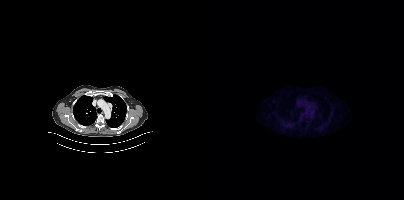
modality: PSMA PET/CT | tracer: 18F | view: axial | PET matrix: 200×200
Negative for PSMA-avid disease on this slice.